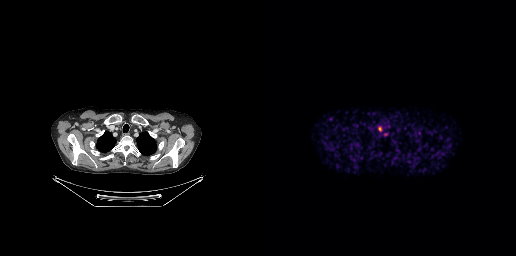
{"modality":"PSMA PET/CT","view":"axial","tracer":"[68Ga]Ga-PSMA-11","image_size":[516,256],"boxes_on":"pet_panel","coord_format":"x0,y0,x1,y1","lesion_bboxes":[[378,126,381,131]]}